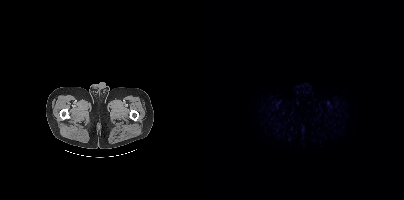
{"modality":"PSMA PET/CT","view":"axial","tracer":"[18F]PSMA-1007","image_size":[404,200],"boxes_on":"pet_panel","coord_format":"x0,y0,x1,y1","psma_avid_lesions":false}